Technique: Left: CT. Right: PSMA PET, same axial level, 18F-PSMA tracer. slice 318 of 454.
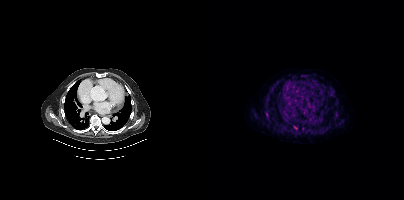
Findings: Coordinates are pixels of the whole 404×200 image, on the PET (right) panel. (showing 2 of 3 foci) Small PSMA-avid foci (2 to 4 PET voxels across) near (center x, center y): (295, 127) | (266, 114).